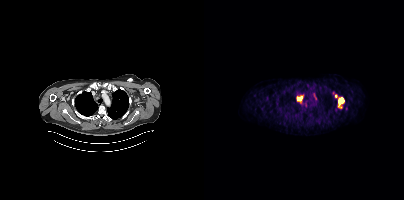
Coordinates are pixels of the whole 404×200 image, on the PET (right) panel. (showing 4 of 7 foci) PSMA-avid tumor lesion bounding boxes (x1, y1, x2, y2): x1=338 y1=98 x2=343 y2=106; x1=297 y1=97 x2=302 y2=100; x1=314 y1=94 x2=316 y2=100. Small PSMA-avid focus (2 to 4 PET voxels across) near (center x, center y): (335, 95).
modality: PSMA PET/CT | tracer: [68Ga]Ga-PSMA-11 | view: axial